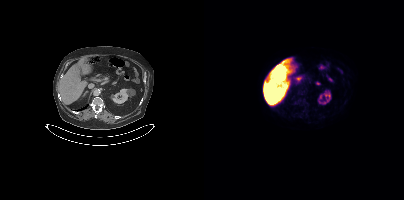
{"image_size":[404,200],"boxes_on":"pet_panel","coord_format":"x0,y0,x1,y1","psma_avid_lesions":false,"modality":"PSMA PET/CT","view":"axial","tracer":"[18F]PSMA-1007"}